Paired axial CT (left) and PSMA PET (right), 18F tracer. Slice 118 of 411. PET matrix 200×200, 4.1 mm in-plane voxel size.
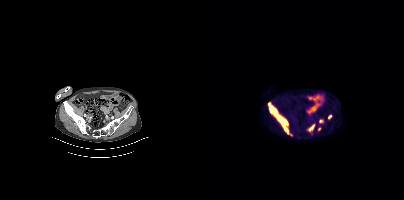
Coordinates are pixels of the whole 404×200 image, on the PET (right) panel. PSMA-avid tumor lesion bounding boxes (x0, y0)-(x1, y1): (268, 102)-(292, 135) / (307, 124)-(315, 131) / (328, 114)-(332, 119) / (317, 127)-(321, 131) / (319, 120)-(323, 122).